Technique: Left: CT. Right: PSMA PET, same axial level, 18F-PSMA tracer. acquired on Siemens Biograph mCT Flow 20. slice 160 of 431.
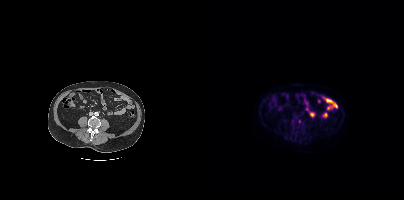
Findings: Coordinates are pixels of the whole 404×200 image, on the PET (right) panel. Small PSMA-avid focus (2 to 4 PET voxels across) near (center x, center y): (299, 121).